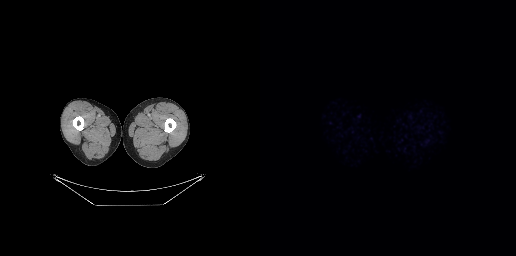
Paired axial CT (left) and PSMA PET (right), 18F tracer. Acquired on GE Discovery 690. PET matrix 256×256, 2.7 mm in-plane voxel size. Negative for PSMA-avid disease on this slice.